Two-panel axial: CT | PSMA PET, 68Ga tracer. Acquired on GE Discovery 690. Slice position z = -463 mm. PET matrix 256×256, 2.7 mm in-plane voxel size.
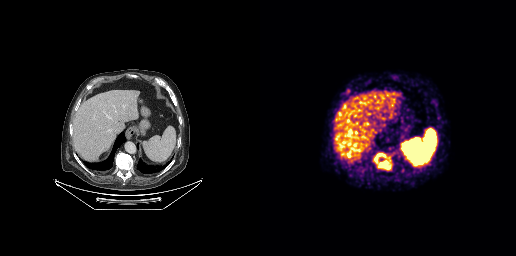
Coordinates are pixels of the whole 516×256 image, on the PET (right) panel. PSMA-avid tumor lesion bounding box (x0, y0)-(x1, y1): (374, 153)-(391, 170).